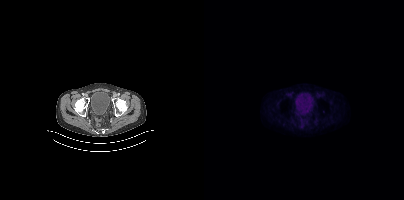
Findings: This slice has no annotated PSMA-avid lesion.
- Two-panel axial: CT | PSMA PET, 18F-PSMA tracer
- slice position z = -26 mm
- PET matrix 200×200, 4.1 mm in-plane voxel size